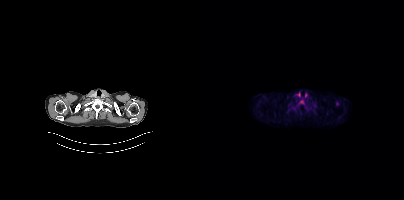
modality: PSMA PET/CT | tracer: [18F]PSMA-1007 | view: axial
This slice has no annotated PSMA-avid lesion.